Paired axial CT (left) and PSMA PET (right), [18F]PSMA-1007 tracer.
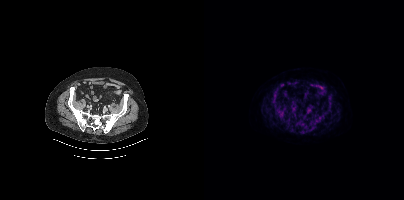
Negative for PSMA-avid disease on this slice.